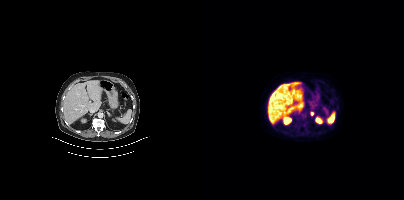
Findings: Coordinates are pixels of the whole 404×200 image, on the PET (right) panel. Small PSMA-avid focus (2 to 4 PET voxels across) near (center x, center y): (312, 113).
Technique: Paired axial CT (left) and PSMA PET (right), [18F]PSMA-1007 tracer. slice 196 of 381. PET matrix 200×200, 4.1 mm in-plane voxel size.